Left: CT. Right: PSMA PET, same axial level, [18F]PSMA-1007 tracer.
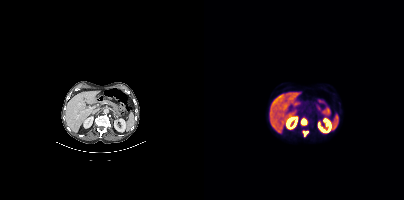
Coordinates are pixels of the whole 404×200 image, on the PET (right) panel. PSMA-avid tumor lesion bounding boxes (x1, y1, x2, y2): x1=301 y1=119 x2=306 y2=124; x1=303 y1=131 x2=307 y2=134.